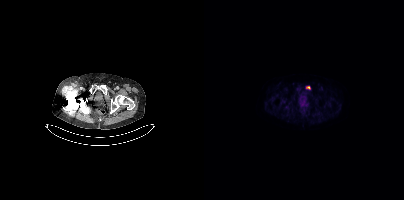
modality: PSMA PET/CT | tracer: 18F-PSMA | view: axial
Coordinates are pixels of the whole 404×200 image, on the PET (right) panel. PSMA-avid tumor lesion bounding box (x0,y0,x1,y1): [306,86,310,89].